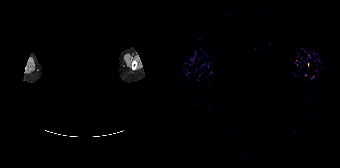
Findings: Negative for PSMA-avid disease on this slice.
Technique: Paired axial CT (left) and PSMA PET (right), 68Ga tracer. acquired on Siemens Biograph 64-4R TruePoint. slice 195 of 195. PET matrix 168×168, 4.1 mm in-plane voxel size.
Note: Privacy masking over the head, with the pixels inside a rectangle set to black.